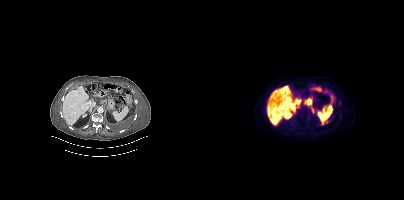
Findings: Coordinates are pixels of the whole 404×200 image, on the PET (right) panel. (showing 1 of 2 foci) PSMA-avid tumor lesion bounding box (x0,y0,x1,y1): [304,98,312,105].
- Paired axial CT (left) and PSMA PET (right), 18F-PSMA tracer
- slice 173 of 344